- Paired axial CT (left) and PSMA PET (right), 18F tracer
- acquired on Siemens Biograph mCT Flow 20
- slice position z = -510 mm
- PET matrix 200×200, 4.1 mm in-plane voxel size
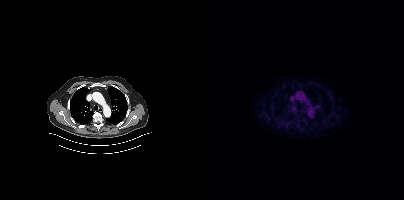
Findings: No PSMA-avid tumor lesions on this slice.